- Left: CT. Right: PSMA PET, same axial level, 18F-PSMA tracer
- slice position z = -1432 mm
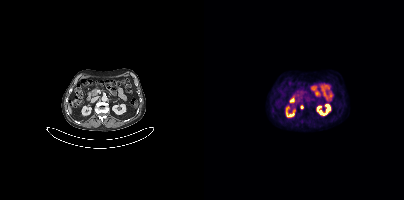
Findings: Coordinates are pixels of the whole 404×200 image, on the PET (right) panel. Small PSMA-avid focus (2 to 4 PET voxels across) near (center x, center y): (301, 107).